Left: CT. Right: PSMA PET, same axial level, 18F tracer. PET matrix 200×200, 4.1 mm in-plane voxel size.
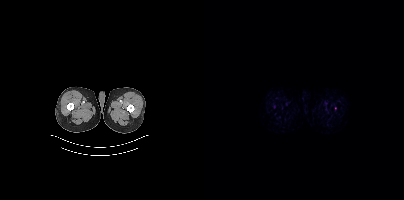
This slice has no annotated PSMA-avid lesion.